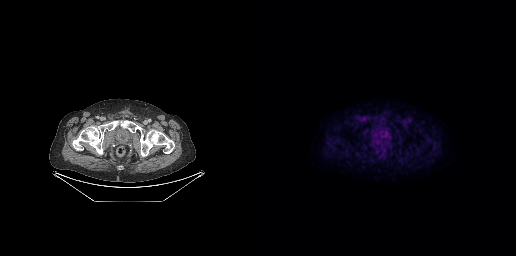
No PSMA-avid tumor lesions on this slice.